Two-panel axial: CT | PSMA PET, 68Ga tracer. Acquired on GE Discovery 690. PET matrix 256×256, 2.7 mm in-plane voxel size.
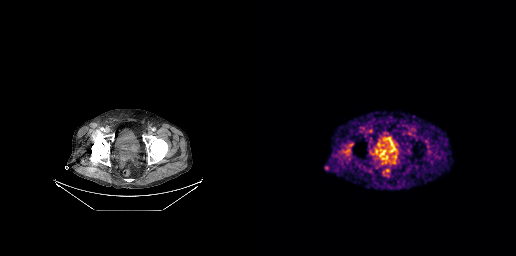
Coordinates are pixels of the whole 516×256 image, on the PET (right) panel. (showing 1 of 3 foci) PSMA-avid tumor lesion bounding box (x0,y0,x1,y1): [376,148,391,163].